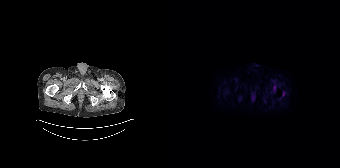
Coordinates are pixels of the whole 340×168 image, on the PET (right) panel. PSMA-avid tumor lesion bounding box (x0,y0,x1,y1): [274,86,275,90]. Small PSMA-avid focus (2 to 4 PET voxels across) near (center x, center y): (239, 98).